Facial anatomy redacted by setting a rectangular region of the head to black. Left: CT. Right: PSMA PET, same axial level, [68Ga]Ga-PSMA-11 tracer. Slice 396 of 397.
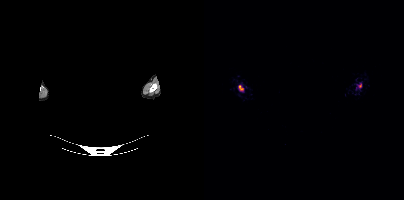
Coordinates are pixels of the whole 404×200 image, on the PET (right) panel. PSMA-avid tumor lesion bounding boxes:
| # | x0 | y0 | x1 | y1 |
|---|---|---|---|---|
| 1 | 239 | 85 | 243 | 90 |
| 2 | 358 | 83 | 361 | 87 |